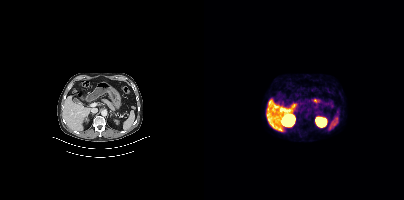
No tumor lesions annotated on this slice.
modality: PSMA PET/CT | tracer: 68Ga-PSMA | view: axial